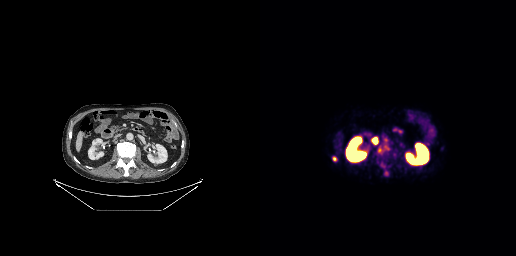
{"image_size":[516,256],"boxes_on":"pet_panel","coord_format":"x0,y0,x1,y1","partial":true,"lesion_bboxes":[[373,138,377,143],[383,137,387,140]],"small_foci_centers":[[334,158]],"modality":"PSMA PET/CT","view":"axial","tracer":"[68Ga]Ga-PSMA-11"}